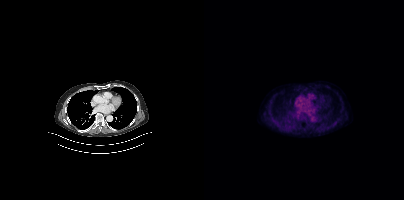
Two-panel axial: CT | PSMA PET, 18F tracer. Slice 273 of 423. No PSMA-avid tumor lesions on this slice.